Two-panel axial: CT | PSMA PET, [18F]PSMA-1007 tracer.
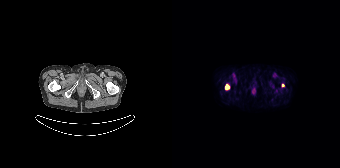
Coordinates are pixels of the whole 340×168 image, on the PET (right) panel. PSMA-avid tumor lesion bounding boxes:
| # | x0 | y0 | x1 | y1 |
|---|---|---|---|---|
| 1 | 225 | 83 | 230 | 90 |
Small PSMA-avid focus (2 to 4 PET voxels across) near (center x, center y): (283, 85).